modality: PSMA PET/CT | tracer: 18F-PSMA | view: axial
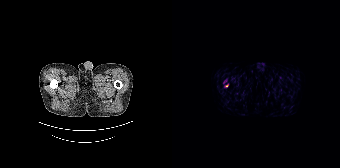
Coordinates are pixels of the whole 340×168 image, on the PET (right) panel. Small PSMA-avid focus (2 to 4 PET voxels across) near (center x, center y): (226, 85).